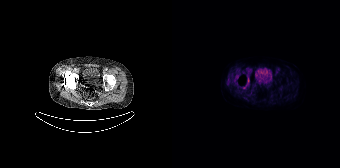
This slice has no annotated PSMA-avid lesion.
modality: PSMA PET/CT | tracer: [18F]PSMA-1007 | view: axial